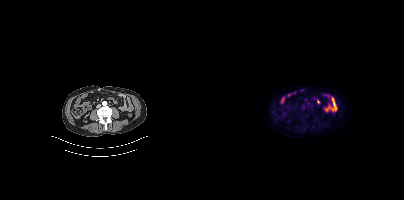
{"modality":"PSMA PET/CT","view":"axial","tracer":"[18F]PSMA-1007","image_size":[404,200],"boxes_on":"pet_panel","coord_format":"x0,y0,x1,y1","psma_avid_lesions":false}